redaction: face masked with black rectangle | modality: PSMA PET/CT | tracer: 18F-PSMA | view: axial | PET matrix: 200×200
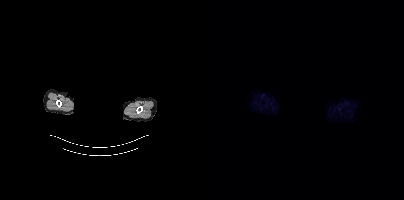
No tumor lesions annotated on this slice.